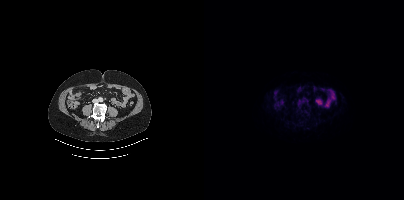
No tumor lesions annotated on this slice.